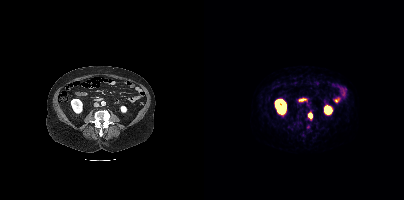
{"modality":"PSMA PET/CT","view":"axial","tracer":"[68Ga]Ga-PSMA-11","image_size":[404,200],"boxes_on":"pet_panel","coord_format":"x0,y0,x1,y1","partial":true,"lesion_bboxes":[[308,112,312,119]]}